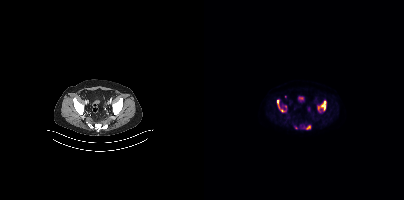
{"image_size":[404,200],"boxes_on":"pet_panel","coord_format":"x0,y0,x1,y1","partial":true,"lesion_bboxes":[[317,100,326,112],[277,100,284,111],[306,125,310,129]],"small_foci_centers":[[285,106]],"modality":"PSMA PET/CT","view":"axial","tracer":"18F"}